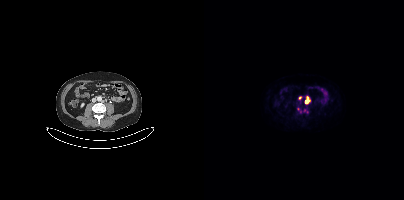
- Two-panel axial: CT | PSMA PET, 68Ga tracer
- slice 161 of 411
- PET matrix 200×200, 4.1 mm in-plane voxel size
Findings: Coordinates are pixels of the whole 404×200 image, on the PET (right) panel. (showing 4 of 5 foci) PSMA-avid tumor lesion bounding boxes (x0,y0,x1,y1): [298,108,303,113], [305,100,309,103]. Small PSMA-avid foci (2 to 4 PET voxels across) near (center x, center y): (306, 111), (299, 98).